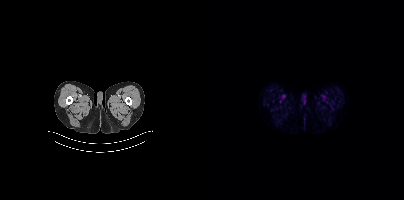
{"modality":"PSMA PET/CT","view":"axial","tracer":"[18F]PSMA-1007","image_size":[404,200],"boxes_on":"pet_panel","coord_format":"x0,y0,x1,y1","psma_avid_lesions":false}